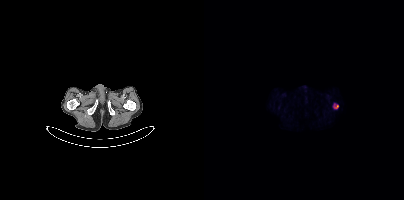
Coordinates are pixels of the whole 404×200 image, on the PET (right) panel. PSMA-avid tumor lesion bounding box (x0, y0)-(x1, y1): (333, 103)-(338, 108).